Left: CT. Right: PSMA PET, same axial level, 18F-PSMA tracer.
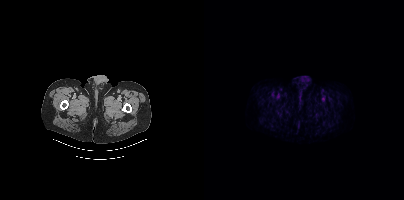
This slice has no annotated PSMA-avid lesion.